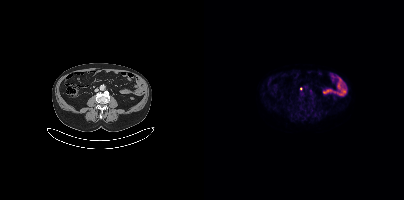
Negative for PSMA-avid disease on this slice. Paired axial CT (left) and PSMA PET (right), 18F-PSMA tracer. PET matrix 200×200, 4.1 mm in-plane voxel size.